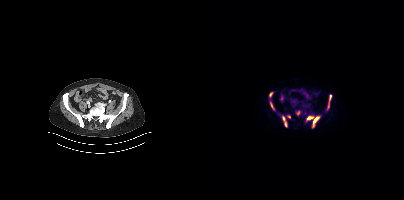
Coordinates are pixels of the whole 404×200 image, on the PET (right) panel. (showing 8 of 9 foci) PSMA-avid tumor lesion bounding boxes (x0,y0,x1,y1): [282,116,287,126] [313,116,319,126] [307,116,313,119] [270,102,274,109] [329,95,331,101] [297,111,299,115] [269,92,272,96]. Small PSMA-avid focus (2 to 4 PET voxels across) near (center x, center y): (288, 116).